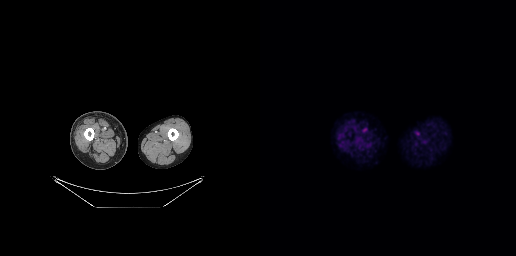
{"modality":"PSMA PET/CT","view":"axial","tracer":"[18F]PSMA-1007","image_size":[516,256],"boxes_on":"pet_panel","coord_format":"x0,y0,x1,y1","psma_avid_lesions":false}